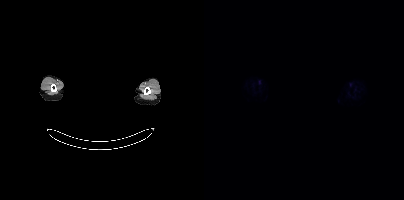
A rectangular block over the head has been blanked out for de-identification.
This slice has no annotated PSMA-avid lesion.